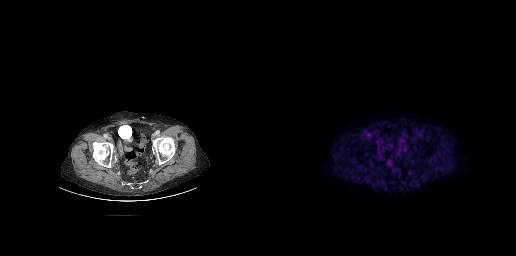
No PSMA-avid tumor lesions on this slice.
modality: PSMA PET/CT | tracer: 18F | view: axial